- Two-panel axial: CT | PSMA PET, 18F-PSMA tracer
- slice position z = -1435 mm
- PET matrix 200×200, 4.1 mm in-plane voxel size
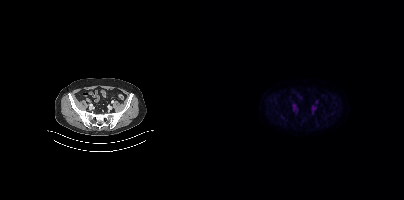
Findings: No PSMA-avid tumor lesions on this slice.